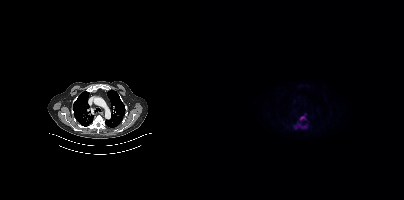
{"modality":"PSMA PET/CT","view":"axial","tracer":"18F-PSMA","image_size":[404,200],"boxes_on":"pet_panel","coord_format":"x0,y0,x1,y1","lesion_bboxes":[[294,122,307,129],[299,115,306,121]]}